modality: PSMA PET/CT | tracer: [68Ga]Ga-PSMA-11 | view: axial | PET matrix: 168×168
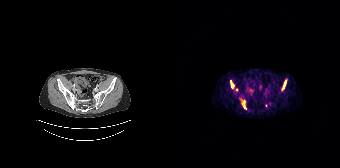
Coordinates are pixels of the whole 340×168 image, on the PET (right) panel. PSMA-avid tumor lesion bounding boxes (x0, y0)-(x1, y1): (241, 100)-(246, 109) | (230, 80)-(234, 88) | (282, 80)-(286, 90). Small PSMA-avid focus (2 to 4 PET voxels across) near (center x, center y): (236, 89).